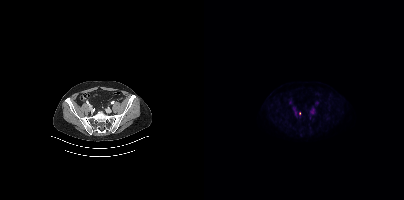
{"modality":"PSMA PET/CT","view":"axial","tracer":"[18F]PSMA-1007","image_size":[404,200],"boxes_on":"pet_panel","coord_format":"x0,y0,x1,y1","lesion_bboxes":[],"small_foci_centers":[[299,113]]}